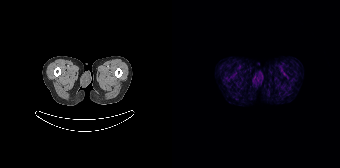
{"image_size":[340,168],"boxes_on":"pet_panel","coord_format":"x0,y0,x1,y1","psma_avid_lesions":false,"modality":"PSMA PET/CT","view":"axial","tracer":"68Ga"}